Left: CT. Right: PSMA PET, same axial level, [18F]PSMA-1007 tracer. Slice 151 of 395. PET matrix 200×200, 4.1 mm in-plane voxel size.
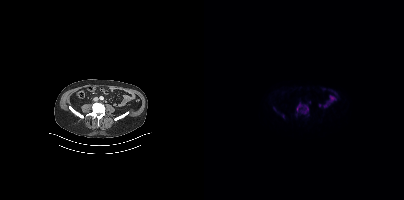
Coordinates are pixels of the whole 404×200 image, on the PET (right) panel. PSMA-avid tumor lesion bounding boxes (partial; 2 more foci not listed):
| # | x0 | y0 | x1 | y1 |
|---|---|---|---|---|
| 1 | 296 | 104 | 308 | 113 |